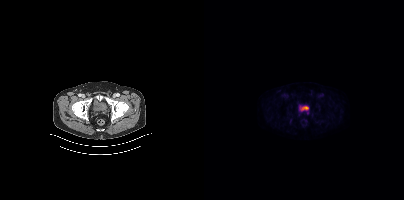
Left: CT. Right: PSMA PET, same axial level, 18F tracer. Slice position z = -1614 mm. Coordinates are pixels of the whole 404×200 image, on the PET (right) panel. Small PSMA-avid foci (2 to 4 PET voxels across) near (center x, center y): (307, 113) (299, 115).